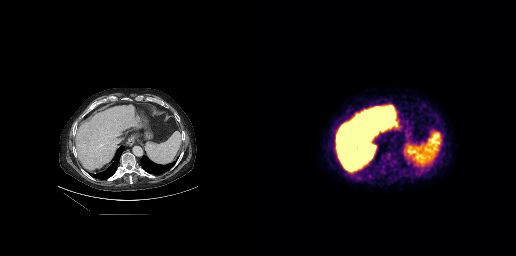
Coordinates are pixels of the whole 516×256 image, on the PET (right) panel. PSMA-avid tumor lesion bounding boxes (x0,y0,x1,y1): [382,152,396,166] [336,120,340,123].